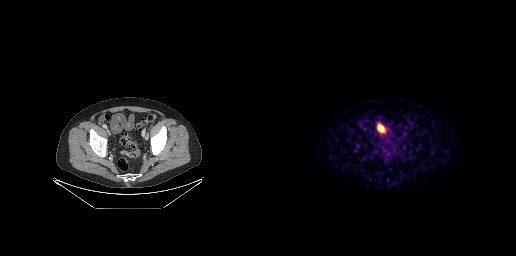
- Two-panel axial: CT | PSMA PET, [68Ga]Ga-PSMA-11 tracer
- acquired on GE Discovery 690
- PET matrix 256×256, 2.7 mm in-plane voxel size
Findings: No PSMA-avid tumor lesions on this slice.